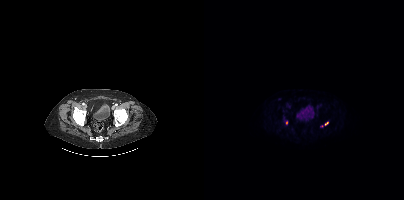
Coordinates are pixels of the whole 404×200 image, on the PET (right) panel. (showing 1 of 2 foci) PSMA-avid tumor lesion bounding box (x1, y1, x2, y2): x1=325 y1=121 x2=328 y2=125. Left: CT. Right: PSMA PET, same axial level, [18F]PSMA-1007 tracer. Slice position z = -1430 mm.